- Paired axial CT (left) and PSMA PET (right), 18F tracer
- PET matrix 168×168, 4.1 mm in-plane voxel size
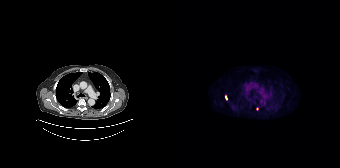
Findings: Coordinates are pixels of the whole 340×168 image, on the PET (right) panel. (showing 1 of 2 foci) PSMA-avid tumor lesion bounding box (x1, y1, x2, y2): x1=225 y1=95 x2=227 y2=99.